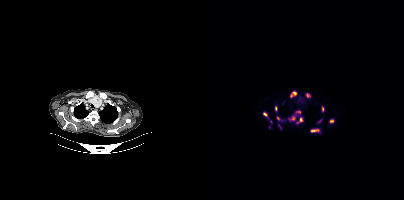
{"modality":"PSMA PET/CT","view":"axial","tracer":"18F-PSMA","image_size":[404,200],"boxes_on":"pet_panel","coord_format":"x0,y0,x1,y1","partial":true,"lesion_bboxes":[[310,129,319,132],[290,91,296,97],[296,117,303,123],[263,112,268,119],[289,116,295,120],[329,119,334,123],[295,110,300,113],[275,106,277,111],[322,106,324,111],[306,94,310,97],[277,116,279,120]],"small_foci_centers":[[319,120],[271,121]]}